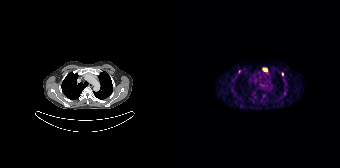
{"modality":"PSMA PET/CT","view":"axial","tracer":"68Ga","image_size":[340,168],"boxes_on":"pet_panel","coord_format":"x0,y0,x1,y1","partial":true,"lesion_bboxes":[[263,68,267,70]],"small_foci_centers":[[239,71],[282,73]]}